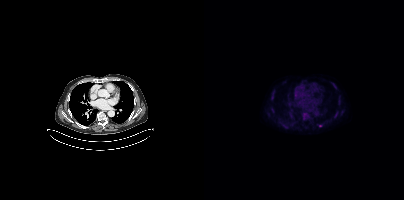
Coordinates are pixels of the whole 404×200 image, on the PET (right) panel. (showing 5 of 6 foci) Small PSMA-avid foci (2 to 4 PET voxels across) near (center x, center y): (335, 86), (335, 116), (285, 126), (304, 114), (320, 125).